Left: CT. Right: PSMA PET, same axial level, 18F tracer. PET matrix 200×200, 4.1 mm in-plane voxel size. A rectangle over the head was blacked out to remove identifiable facial features.
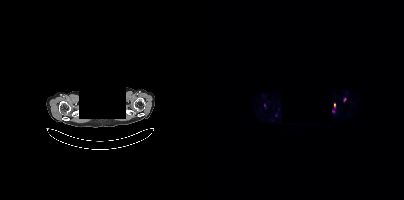
Coordinates are pixels of the whole 404×200 image, on the PET (right) panel. (showing 1 of 3 foci) Small PSMA-avid focus (2 to 4 PET voxels across) near (center x, center y): (264, 105).